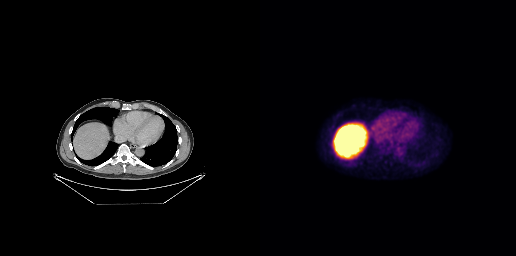
- Paired axial CT (left) and PSMA PET (right), 18F tracer
- PET matrix 256×256, 2.7 mm in-plane voxel size
Findings: No tumor lesions annotated on this slice.